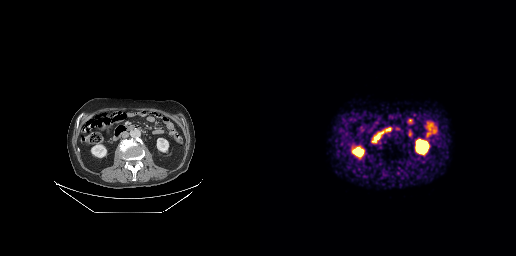
No PSMA-avid tumor lesions on this slice.
modality: PSMA PET/CT | tracer: 68Ga-PSMA | view: axial